Technique: Left: CT. Right: PSMA PET, same axial level, 18F tracer. slice 56 of 508.
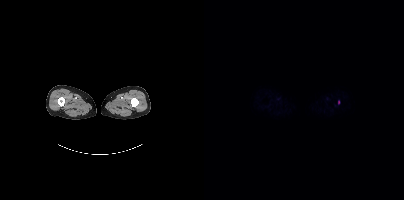
Findings: Coordinates are pixels of the whole 404×200 image, on the PET (right) panel. Small PSMA-avid focus (2 to 4 PET voxels across) near (center x, center y): (338, 102).